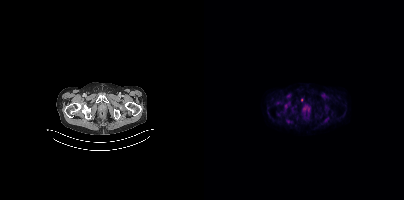
Technique: Paired axial CT (left) and PSMA PET (right), 18F tracer. acquired on Siemens Biograph mCT Flow 20. slice position z = -961 mm. PET matrix 200×200, 4.1 mm in-plane voxel size.
Findings: Coordinates are pixels of the whole 404×200 image, on the PET (right) panel. Small PSMA-avid focus (2 to 4 PET voxels across) near (center x, center y): (301, 100).